Left: CT. Right: PSMA PET, same axial level, [18F]PSMA-1007 tracer. Acquired on Siemens Biograph 64-4R TruePoint. Slice 62 of 165. PET matrix 168×168, 4.1 mm in-plane voxel size.
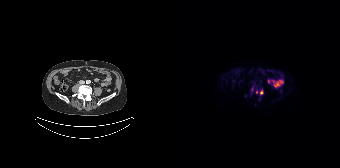
Coordinates are pixels of the whole 340×168 image, on the PET (right) panel. PSMA-avid tumor lesion bounding boxes:
| # | x0 | y0 | x1 | y1 |
|---|---|---|---|---|
| 1 | 260 | 90 | 263 | 94 |
Small PSMA-avid focus (2 to 4 PET voxels across) near (center x, center y): (256, 91).